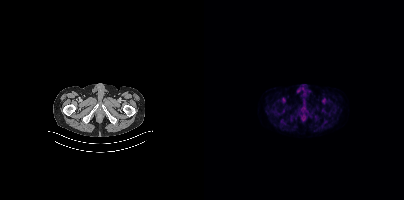
Left: CT. Right: PSMA PET, same axial level, [18F]PSMA-1007 tracer. Slice 52 of 409. PET matrix 200×200, 4.1 mm in-plane voxel size. No PSMA-avid tumor lesions on this slice.